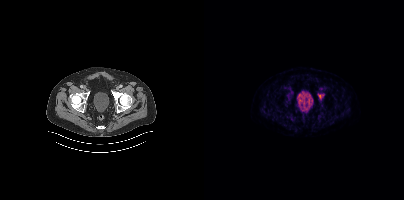
{"image_size":[404,200],"boxes_on":"pet_panel","coord_format":"x0,y0,x1,y1","lesion_bboxes":[[318,94,323,98]],"modality":"PSMA PET/CT","view":"axial","tracer":"18F-PSMA"}